- Paired axial CT (left) and PSMA PET (right), 18F-PSMA tracer
- acquired on Siemens Biograph mCT Flow 20
- PET matrix 200×200, 4.1 mm in-plane voxel size
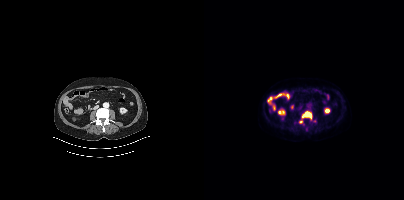
Findings: Coordinates are pixels of the whole 404×200 image, on the PET (right) panel. PSMA-avid tumor lesion bounding boxes (x0, y0)-(x1, y1): (302, 111)-(316, 122) | (299, 121)-(304, 125).